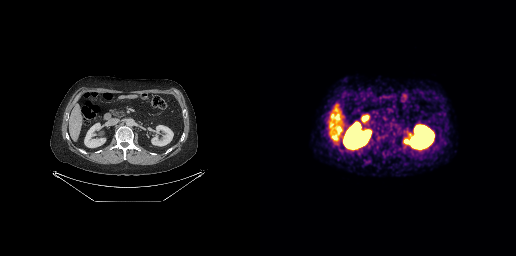
No tumor lesions annotated on this slice.
modality: PSMA PET/CT | tracer: 68Ga | view: axial